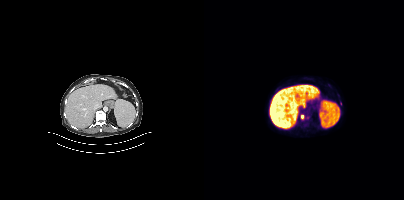
{"modality":"PSMA PET/CT","view":"axial","tracer":"[18F]PSMA-1007","image_size":[404,200],"boxes_on":"pet_panel","coord_format":"x0,y0,x1,y1","lesion_bboxes":[],"small_foci_centers":[[340,103],[302,116],[307,117]]}